Technique: Left: CT. Right: PSMA PET, same axial level, 18F-PSMA tracer. acquired on Siemens Biograph mCT Flow 20.
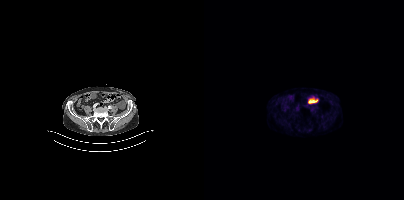
Findings: Negative for PSMA-avid disease on this slice.